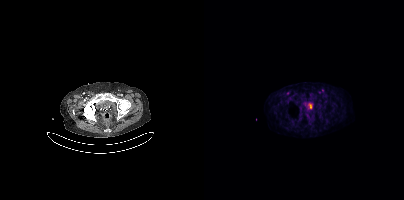
{"modality":"PSMA PET/CT","view":"axial","tracer":"18F-PSMA","image_size":[404,200],"boxes_on":"pet_panel","coord_format":"x0,y0,x1,y1","lesion_bboxes":[],"small_foci_centers":[[322,90],[287,93]]}